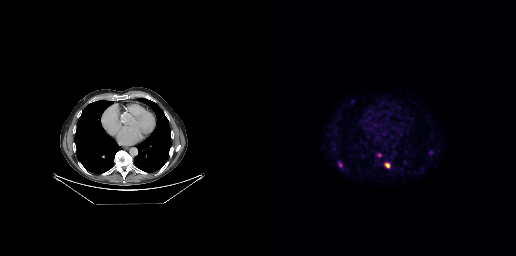
- Paired axial CT (left) and PSMA PET (right), 18F tracer
- slice position z = -274 mm
Findings: Coordinates are pixels of the whole 516×256 image, on the PET (right) panel. PSMA-avid tumor lesion bounding boxes (x0, y0)-(x1, y1): (384, 162)-(390, 168) | (339, 162)-(342, 166). Small PSMA-avid focus (2 to 4 PET voxels across) near (center x, center y): (379, 155).